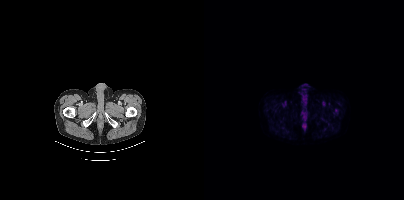
No tumor lesions annotated on this slice.